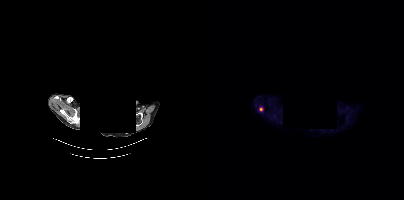
- a rectangle over the head was blacked out to remove identifiable facial features
- Left: CT. Right: PSMA PET, same axial level, 18F-PSMA tracer
Findings: Coordinates are pixels of the whole 404×200 image, on the PET (right) panel. Small PSMA-avid focus (2 to 4 PET voxels across) near (center x, center y): (261, 109).